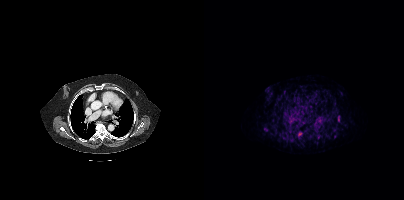
Coordinates are pixels of the whole 404×200 image, on the PET (right) panel. PSMA-avid tumor lesion bounding box (x0,y0,x1,y1): [298,132,302,136].
modality: PSMA PET/CT | tracer: [68Ga]Ga-PSMA-11 | view: axial | PET matrix: 200×200